Technique: Paired axial CT (left) and PSMA PET (right), 18F-PSMA tracer. acquired on Siemens Biograph mCT Flow 20. slice position z = -985 mm. PET matrix 200×200, 4.1 mm in-plane voxel size.
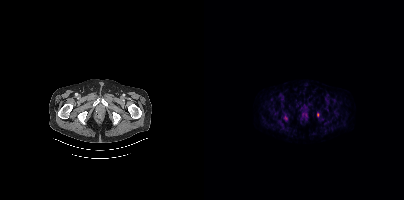
Findings: Coordinates are pixels of the whole 404×200 image, on the PET (right) panel. Small PSMA-avid focus (2 to 4 PET voxels across) near (center x, center y): (317, 114).